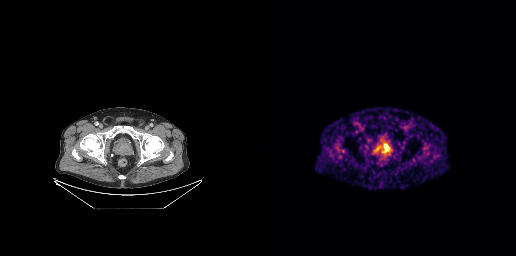
Coordinates are pixels of the whole 516×256 image, on the PET (right) panel. PSMA-avid tumor lesion bounding boxes:
| # | x0 | y0 | x1 | y1 |
|---|---|---|---|---|
| 1 | 384 | 144 | 389 | 151 |
Paired axial CT (left) and PSMA PET (right), [68Ga]Ga-PSMA-11 tracer.